Two-panel axial: CT | PSMA PET, 18F tracer. Acquired on Siemens Biograph mCT Flow 20. PET matrix 200×200, 4.1 mm in-plane voxel size.
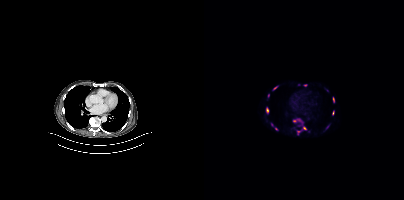
Coordinates are pixels of the whole 404×200 image, on the PET (right) panel. PSMA-avid tumor lesion bounding boxes (partial; 1 more focus not listed):
| # | x0 | y0 | x1 | y1 |
|---|---|---|---|---|
| 1 | 297 | 126 | 306 | 134 |
| 2 | 266 | 107 | 268 | 113 |
| 3 | 333 | 97 | 334 | 102 |
Small PSMA-avid foci (2 to 4 PET voxels across) near (center x, center y): (333, 112); (274, 88); (305, 85); (294, 120); (268, 95); (275, 128); (327, 126).